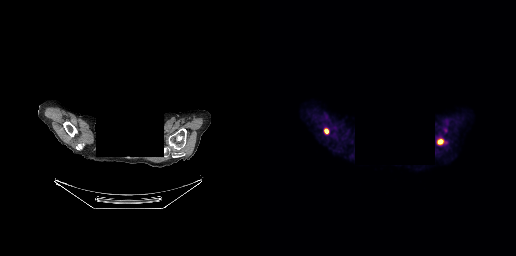
Technique: Two-panel axial: CT | PSMA PET, 18F tracer. acquired on GE Discovery 690. PET matrix 256×256, 2.7 mm in-plane voxel size.
Note: Face de-identified by blanking a block of the head.
Findings: Coordinates are pixels of the whole 516×256 image, on the PET (right) panel. PSMA-avid tumor lesion bounding boxes (x0, y0)-(x1, y1): (437, 139)-(443, 144); (324, 128)-(328, 133).